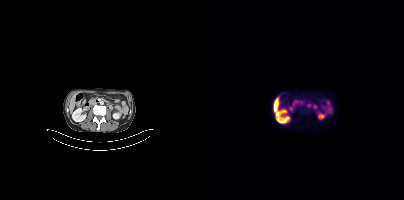
modality: PSMA PET/CT | tracer: [18F]PSMA-1007 | view: axial
Coordinates are pixels of the whole 404×200 image, on the PET (right) panel. PSMA-avid tumor lesion bounding box (x0, y0)-(x1, y1): (307, 103)-(310, 107).